Left: CT. Right: PSMA PET, same axial level, 68Ga tracer. PET matrix 168×168, 4.1 mm in-plane voxel size. The head region is masked for de-identification.
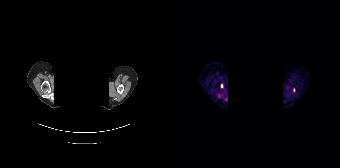
Coordinates are pixels of the whole 340×168 image, on the PET (right) panel. (showing 1 of 3 foci) Small PSMA-avid focus (2 to 4 PET voxels across) near (center x, center y): (221, 85).